A rectangle over the head was blacked out to remove identifiable facial features.
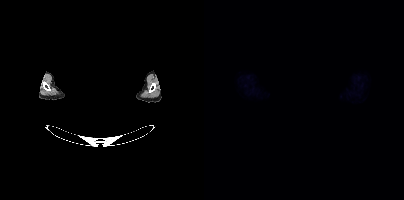
No PSMA-avid tumor lesions on this slice.